Left: CT. Right: PSMA PET, same axial level, 68Ga-PSMA tracer. Slice position z = -1510 mm.
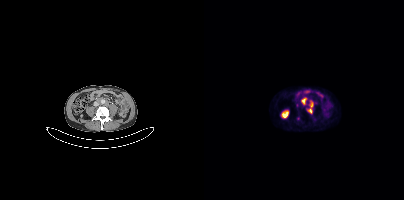
Coordinates are pixels of the whole 404×200 image, on the PET (right) panel. PSMA-avid tumor lesion bounding boxes (x0,y0,x1,y1): [307,101,313,113] [301,98,306,104]. Small PSMA-avid foci (2 to 4 PET voxels across) near (center x, center y): (297, 105) (314, 119) (298, 118).